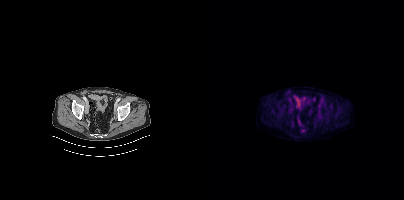
{"modality":"PSMA PET/CT","view":"axial","tracer":"[18F]PSMA-1007","image_size":[404,200],"boxes_on":"pet_panel","coord_format":"x0,y0,x1,y1","psma_avid_lesions":false}